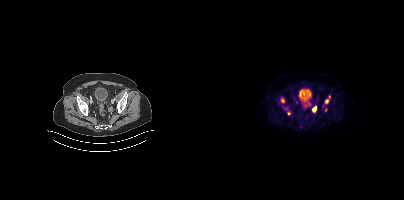
Coordinates are pixels of the whole 404×200 image, on the PET (right) panel. (showing 7 of 8 foci) PSMA-avid tumor lesion bounding boxes (x0, y0)-(x1, y1): (312, 106)-(316, 111); (281, 98)-(284, 102); (325, 99)-(328, 103). Small PSMA-avid foci (2 to 4 PET voxels across) near (center x, center y): (309, 104); (325, 109); (289, 113); (329, 96).